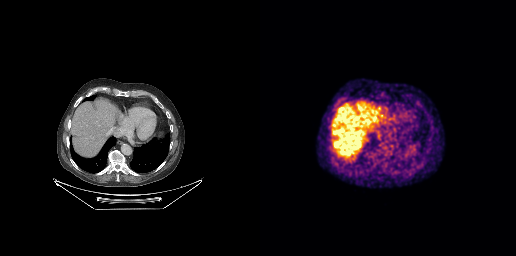
Negative for PSMA-avid disease on this slice.